Paired axial CT (left) and PSMA PET (right), [18F]PSMA-1007 tracer. An anonymization step blacked out a rectangle over the head in this scan.
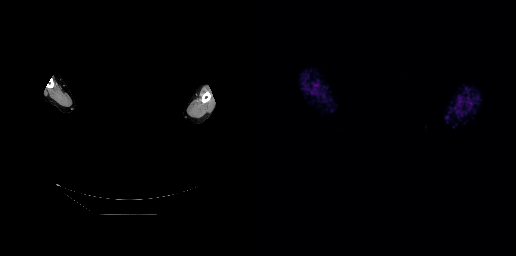
No PSMA-avid tumor lesions on this slice.